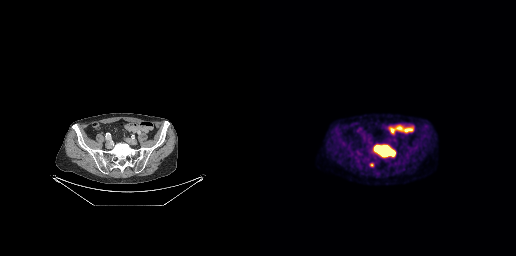
Coordinates are pixels of the whole 516×256 image, on the PET (right) panel. PSMA-avid tumor lesion bounding box (x0,y0,x1,y1): [374,145,395,156]. Small PSMA-avid focus (2 to 4 PET voxels across) near (center x, center y): (371, 164). Paired axial CT (left) and PSMA PET (right), 18F tracer.